Two-panel axial: CT | PSMA PET, [18F]PSMA-1007 tracer. Acquired on Siemens Biograph mCT Flow 20.
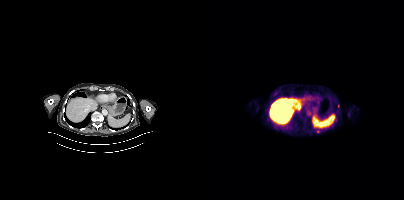
Coordinates are pixels of the whole 404×200 image, on the PET (right) panel. (showing 1 of 2 foci) Small PSMA-avid focus (2 to 4 PET voxels across) near (center x, center y): (317, 131).